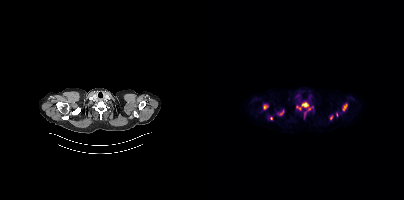
Findings: Coordinates are pixels of the whole 404×200 image, on the PET (right) panel. (showing 7 of 10 foci) PSMA-avid tumor lesion bounding boxes (x0, y0)-(x1, y1): (263, 105)-(267, 108); (343, 104)-(347, 109). Small PSMA-avid foci (2 to 4 PET voxels across) near (center x, center y): (297, 107); (304, 104); (310, 108); (283, 110); (271, 118).
- Paired axial CT (left) and PSMA PET (right), [18F]PSMA-1007 tracer